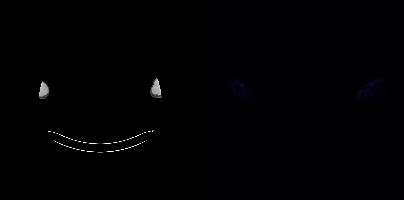
Any black rectangle over the head is a privacy mask, not anatomy.
No tumor lesions annotated on this slice.